Technique: Paired axial CT (left) and PSMA PET (right), 68Ga tracer. PET matrix 200×200, 4.1 mm in-plane voxel size.
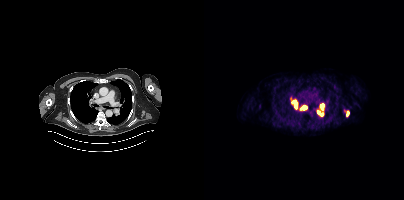
Findings: Coordinates are pixels of the whole 404×200 image, on the PET (right) panel. (showing 7 of 8 foci) PSMA-avid tumor lesion bounding boxes (x0, y0)-(x1, y1): (292, 100)-(297, 108) / (300, 106)-(306, 109) / (317, 111)-(323, 115). Small PSMA-avid foci (2 to 4 PET voxels across) near (center x, center y): (321, 105) / (290, 98) / (347, 113) / (322, 108).